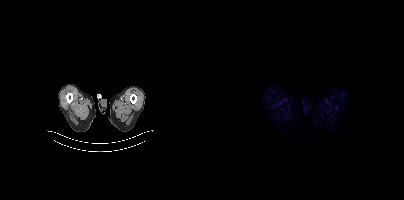
Left: CT. Right: PSMA PET, same axial level, [18F]PSMA-1007 tracer. Slice position z = -1074 mm. Negative for PSMA-avid disease on this slice.